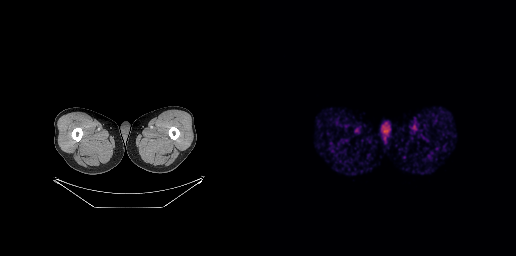
No PSMA-avid tumor lesions on this slice.